- Two-panel axial: CT | PSMA PET, [18F]PSMA-1007 tracer
- acquired on Siemens Biograph mCT Flow 20
- PET matrix 200×200, 4.1 mm in-plane voxel size
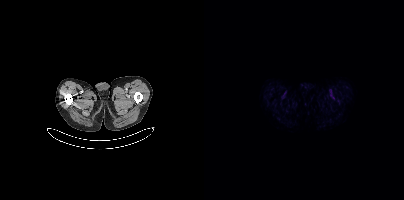
Findings: This slice has no annotated PSMA-avid lesion.